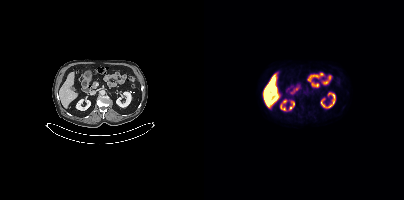
Paired axial CT (left) and PSMA PET (right), [18F]PSMA-1007 tracer. Slice 187 of 403. PET matrix 200×200, 4.1 mm in-plane voxel size. No tumor lesions annotated on this slice.